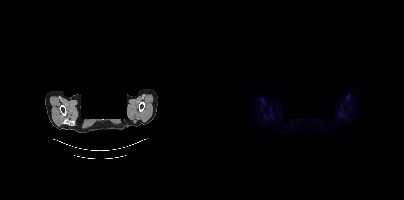
Technique: Paired axial CT (left) and PSMA PET (right), 18F-PSMA tracer. acquired on Siemens Biograph mCT Flow 20. slice 358 of 401.
Note: A rectangle over the head was blacked out to remove identifiable facial features.
Findings: No PSMA-avid tumor lesions on this slice.